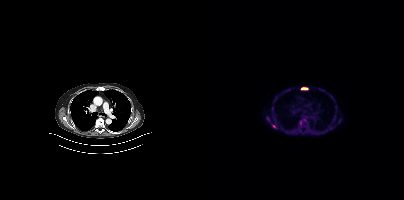
modality: PSMA PET/CT | tracer: 18F | view: axial | PET matrix: 200×200
Coordinates are pixels of the whole 404×200 image, on the PET (right) panel. PSMA-avid tumor lesion bounding boxes (x0, y0)-(x1, y1): (301, 87)-(308, 89) | (273, 115)-(275, 119). Small PSMA-avid foci (2 to 4 PET voxels across) near (center x, center y): (300, 122) | (273, 126) | (305, 119) | (267, 118).